modality: PSMA PET/CT | tracer: [68Ga]Ga-PSMA-11 | view: axial
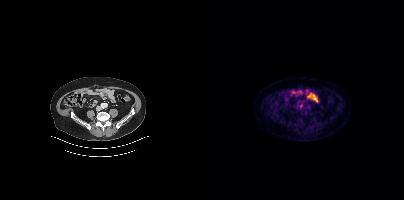
Coordinates are pixels of the whole 404×200 image, on the PET (right) panel. Small PSMA-avid focus (2 to 4 PET voxels across) near (center x, center y): (301, 106).